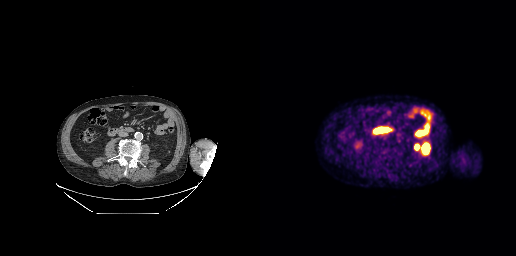
Findings: This slice has no annotated PSMA-avid lesion.
Technique: Paired axial CT (left) and PSMA PET (right), 18F-PSMA tracer. acquired on GE Discovery 690. slice 126 of 263.